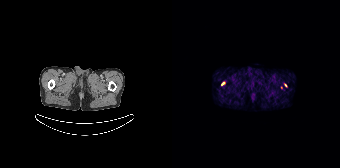
Left: CT. Right: PSMA PET, same axial level, 68Ga-PSMA tracer. Slice position z = -934 mm. Coordinates are pixels of the whole 340×168 image, on the PET (right) panel. Small PSMA-avid foci (2 to 4 PET voxels across) near (center x, center y): (223, 83) | (285, 85).